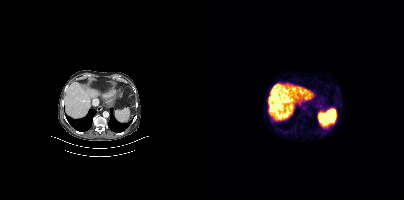
This slice has no annotated PSMA-avid lesion. Left: CT. Right: PSMA PET, same axial level, 18F-PSMA tracer. Acquired on Siemens Biograph mCT Flow 20.